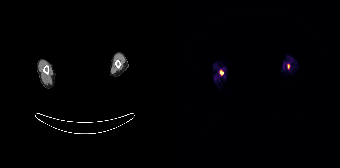
Coordinates are pixels of the whole 340×168 image, on the PET (right) panel. (showing 1 of 2 foci) Small PSMA-avid focus (2 to 4 PET voxels across) near (center x, center y): (221, 72).
modality: PSMA PET/CT | tracer: 68Ga-PSMA | view: axial | de-identification: head region blanked (face removed)